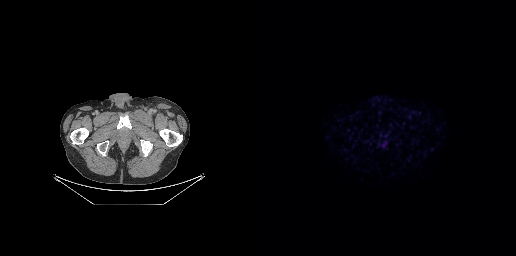
{"modality":"PSMA PET/CT","view":"axial","tracer":"[18F]PSMA-1007","image_size":[516,256],"boxes_on":"pet_panel","coord_format":"x0,y0,x1,y1","psma_avid_lesions":false}